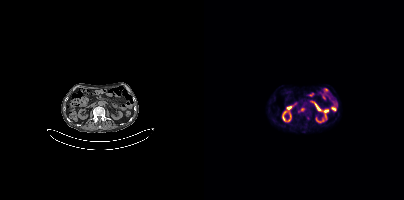
Coordinates are pixels of the whole 404×200 image, on the PET (right) panel. Small PSMA-avid focus (2 to 4 PET voxels across) near (center x, center y): (302, 109). Paired axial CT (left) and PSMA PET (right), 18F tracer. Slice 173 of 385. PET matrix 200×200, 4.1 mm in-plane voxel size.